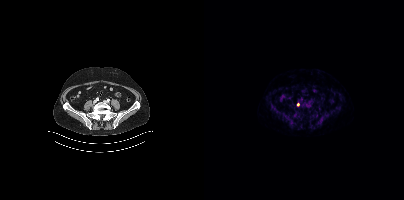
Coordinates are pixels of the whole 404×200 image, on the PET (right) panel. Small PSMA-avid focus (2 to 4 PET voxels across) near (center x, center y): (298, 104).